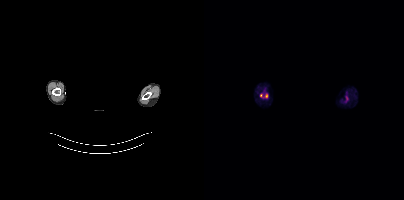
No tumor lesions annotated on this slice.
Head region blanked for anonymization (face removed).